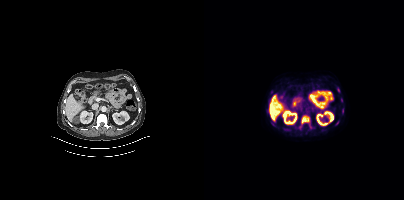
modality: PSMA PET/CT | tracer: [18F]PSMA-1007 | view: axial | PET matrix: 200×200
Coordinates are pixels of the whole 404×200 image, on the PET (right) panel. (showing 5 of 6 foci) PSMA-avid tumor lesion bounding boxes (x0,y0,x1,y1): [301,115,309,124] [342,108,343,113] [335,121,338,125]. Small PSMA-avid foci (2 to 4 PET voxels across) near (center x, center y): (338, 90) (271, 92).